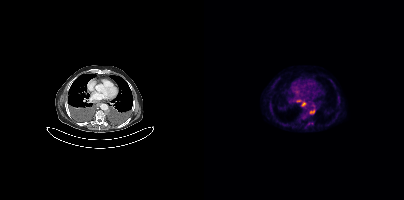
Coordinates are pixels of the whole 404×200 image, on the PET (right) panel. (showing 2 of 3 foci) Small PSMA-avid foci (2 to 4 PET voxels across) near (center x, center y): (303, 104) / (310, 111).